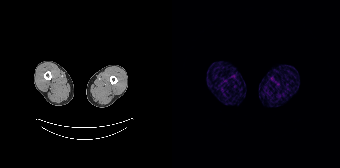
- Paired axial CT (left) and PSMA PET (right), 68Ga-PSMA tracer
Findings: This slice has no annotated PSMA-avid lesion.